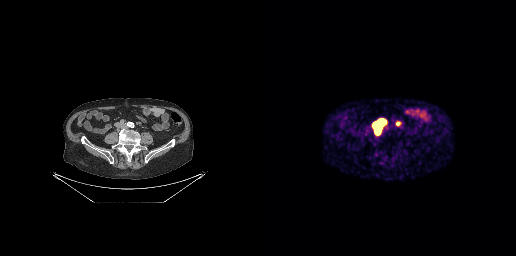
{"modality":"PSMA PET/CT","view":"axial","tracer":"68Ga-PSMA","image_size":[516,256],"boxes_on":"pet_panel","coord_format":"x0,y0,x1,y1","lesion_bboxes":[[374,120,384,133],[396,121,401,126]]}